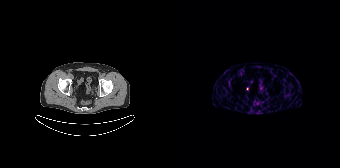
Only PSMA-avid lesion pieces thinner than 2 PET voxels on this slice (not listed).